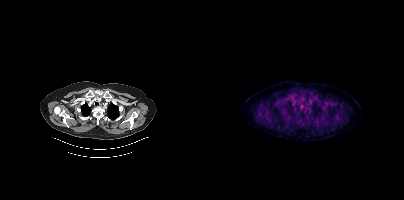
{"image_size":[404,200],"boxes_on":"pet_panel","coord_format":"x0,y0,x1,y1","psma_avid_lesions":false,"modality":"PSMA PET/CT","view":"axial","tracer":"[18F]PSMA-1007"}